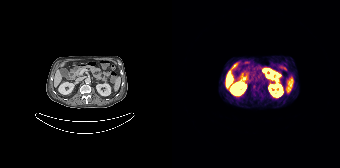
{"image_size":[340,168],"boxes_on":"pet_panel","coord_format":"x0,y0,x1,y1","partial":true,"lesion_bboxes":[],"modality":"PSMA PET/CT","view":"axial","tracer":"68Ga-PSMA"}